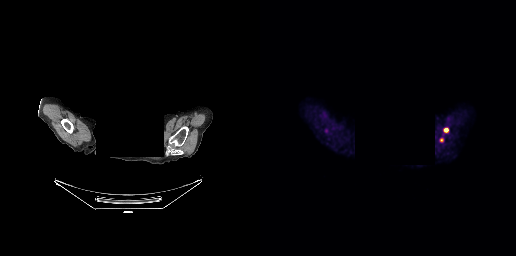
- head region blanked for anonymization (face removed)
- Left: CT. Right: PSMA PET, same axial level, [18F]PSMA-1007 tracer
- PET matrix 256×256, 2.7 mm in-plane voxel size
Findings: Coordinates are pixels of the whole 516×256 image, on the PET (right) panel. PSMA-avid tumor lesion bounding box (x0,y0,x1,y1): [444,128,448,132]. Small PSMA-avid focus (2 to 4 PET voxels across) near (center x, center y): (441, 140).